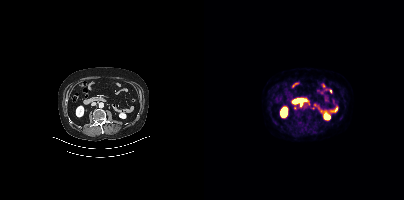
Coordinates are pixels of the whole 404×200 image, on the PET (right) panel. (showing 1 of 3 foci) Small PSMA-avid focus (2 to 4 PET voxels across) near (center x, center y): (295, 108).
modality: PSMA PET/CT | tracer: [18F]PSMA-1007 | view: axial | PET matrix: 200×200